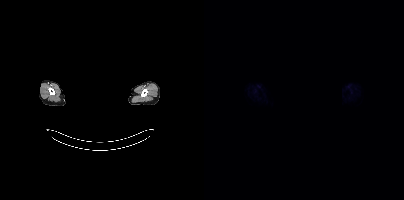
This slice has no annotated PSMA-avid lesion. The head region is masked for de-identification. Left: CT. Right: PSMA PET, same axial level, 18F-PSMA tracer. Acquired on Siemens Biograph mCT Flow 20. PET matrix 200×200, 4.1 mm in-plane voxel size.